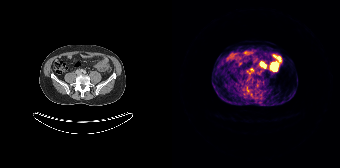
Findings: Coordinates are pixels of the whole 340×168 image, on the PET (right) panel. Small PSMA-avid focus (2 to 4 PET voxels across) near (center x, center y): (251, 69).
Technique: Left: CT. Right: PSMA PET, same axial level, 68Ga tracer. acquired on Siemens Biograph 64-4R TruePoint.